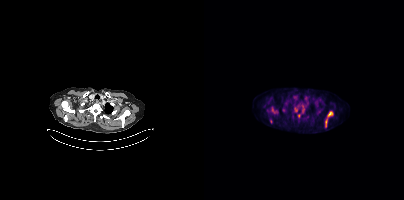
Coordinates are pixels of the whole 404×200 image, on the PET (right) panel. (showing 4 of 6 foci) PSMA-avid tumor lesion bounding boxes (x0,y0,x1,y1): [325,111,333,126]; [272,107,273,111]. Small PSMA-avid foci (2 to 4 PET voxels across) near (center x, center y): (296, 109); (303, 109).